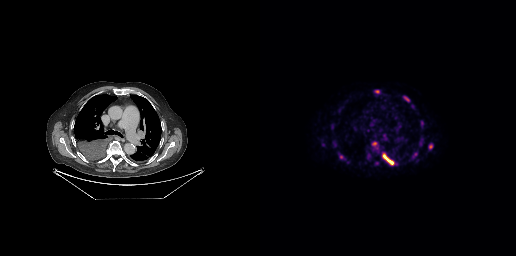
modality: PSMA PET/CT | tracer: 18F | view: axial
Coordinates are pixels of the whole 516×256 image, on the PET (right) panel. (showing 6 of 8 foci) PSMA-avid tumor lesion bounding boxes (x0,y0,x1,y1): [382,153,394,165] [403,96,409,101] [372,142,376,145]. Small PSMA-avid foci (2 to 4 PET voxels across) near (center x, center y): (430, 146) (341, 156) (377, 91).